Two-panel axial: CT | PSMA PET, 68Ga tracer. Slice position z = 595 mm.
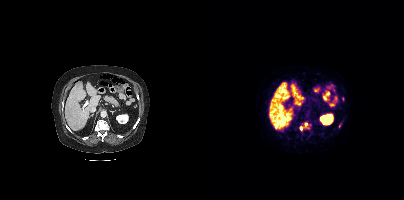
Coordinates are pixels of the whole 404×200 image, on the PET (right) panel. PSMA-avid tumor lesion bounding boxes (partial; 2 more foci not listed):
| # | x0 | y0 | x1 | y1 |
|---|---|---|---|---|
| 1 | 299 | 122 | 309 | 129 |